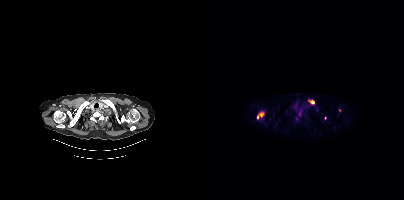
Findings: Coordinates are pixels of the whole 404×200 image, on the PET (right) panel. (showing 6 of 8 foci) PSMA-avid tumor lesion bounding boxes (x0,y0,x1,y1): [257,112,264,118], [309,100,314,103]. Small PSMA-avid foci (2 to 4 PET voxels across) near (center x, center y): (317, 109), (273, 113), (339, 110), (299, 113).
Technique: Paired axial CT (left) and PSMA PET (right), 18F-PSMA tracer. PET matrix 200×200, 4.1 mm in-plane voxel size.